Technique: Two-panel axial: CT | PSMA PET, 68Ga-PSMA tracer. acquired on GE Discovery 690. slice position z = -741 mm.
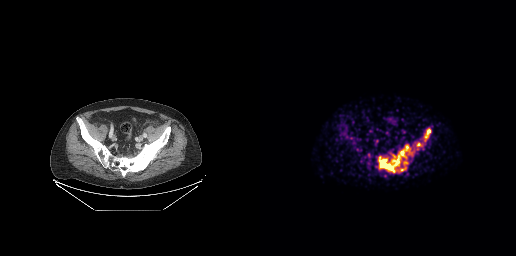
Findings: Coordinates are pixels of the whole 516×256 image, on the PET (right) panel. (showing 6 of 7 foci) PSMA-avid tumor lesion bounding boxes (x0,y0,x1,y1): [378,145,408,172], [425,129,430,138]. Small PSMA-avid foci (2 to 4 PET voxels across) near (center x, center y): (418, 144), (405, 162), (402, 169), (394, 156).